Paired axial CT (left) and PSMA PET (right), 18F-PSMA tracer. Slice 304 of 393.
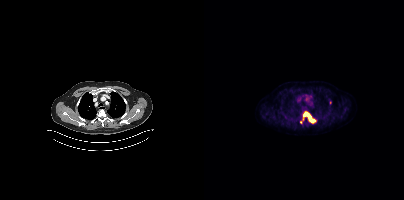
Coordinates are pixels of the whole 404×200 image, on the PET (right) panel. PSMA-avid tumor lesion bounding boxes (partial; 1 more focus not listed):
| # | x0 | y0 | x1 | y1 |
|---|---|---|---|---|
| 1 | 302 | 112 | 315 | 122 |
Small PSMA-avid foci (2 to 4 PET voxels across) near (center x, center y): (330, 102); (301, 122).